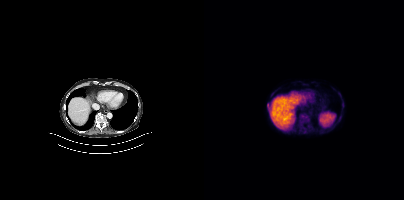
Coordinates are pixels of the whole 404×200 image, on the PET (right) panel. PSMA-avid tumor lesion bounding box (x0, y0)-(x1, y1): (299, 113)-(309, 122).